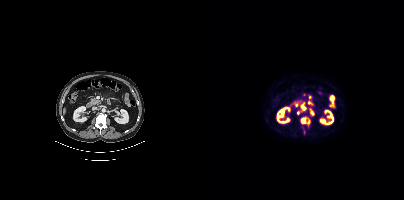
Coordinates are pixels of the whole 404×200 image, on the PET (right) panel. PSMA-avid tumor lesion bounding boxes (partial; 1 more focus not listed):
| # | x0 | y0 | x1 | y1 |
|---|---|---|---|---|
| 1 | 301 | 118 | 305 | 123 |
| 2 | 301 | 104 | 306 | 110 |
| 3 | 311 | 111 | 313 | 115 |
Small PSMA-avid foci (2 to 4 PET voxels across) near (center x, center y): (297, 113); (308, 121).
Paired axial CT (left) and PSMA PET (right), 18F tracer. Slice position z = -1311 mm.